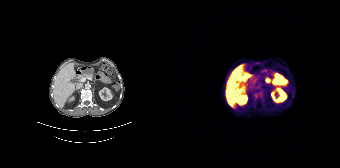
Findings: Coordinates are pixels of the whole 340×168 image, on the PET (right) panel. Small PSMA-avid focus (2 to 4 PET voxels across) near (center x, center y): (255, 95).
- Left: CT. Right: PSMA PET, same axial level, 68Ga-PSMA tracer
- PET matrix 168×168, 4.1 mm in-plane voxel size